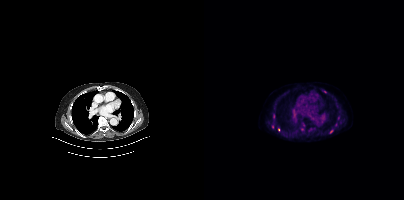
Coordinates are pixels of the whole 404×200 image, on the PET (right) panel. (showing 7 of 8 foci) PSMA-avid tumor lesion bounding box (x0,y0,x1,y1): [273,114,274,118]. Small PSMA-avid foci (2 to 4 PET voxels across) near (center x, center y): (302, 129), (331, 131), (324, 91), (272, 126), (310, 129), (278, 129).